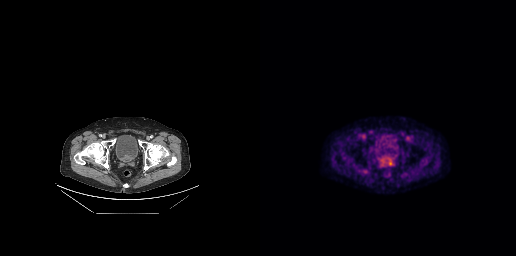
No PSMA-avid tumor lesions on this slice.